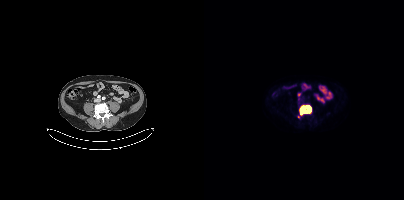
modality: PSMA PET/CT | tracer: 18F | view: axial | PET matrix: 200×200
Coordinates are pixels of the whole 404×200 image, on the PET (right) panel. PSMA-avid tumor lesion bounding box (x0,y0,x1,y1): [297,105,311,118]. Small PSMA-avid focus (2 to 4 PET voxels across) near (center x, center y): (298, 99).